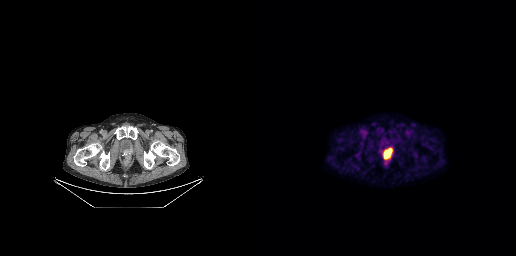
Coordinates are pixels of the whole 516×256 image, on the PET (right) panel. PSMA-avid tumor lesion bounding box (x0,y0,x1,y1): [384,148,391,158].
modality: PSMA PET/CT | tracer: [18F]PSMA-1007 | view: axial